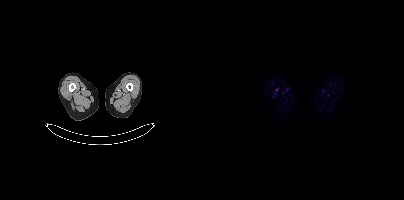
modality: PSMA PET/CT | tracer: [18F]PSMA-1007 | view: axial | PET matrix: 200×200
No tumor lesions annotated on this slice.